modality: PSMA PET/CT | tracer: 18F | view: axial | PET matrix: 256×256
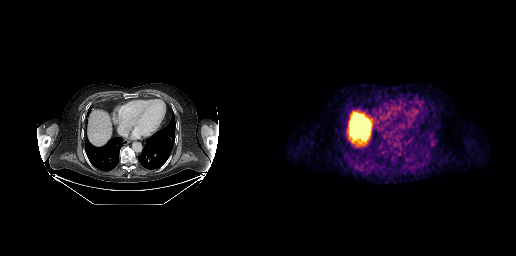
No tumor lesions annotated on this slice.